Technique: Two-panel axial: CT | PSMA PET, [18F]PSMA-1007 tracer.
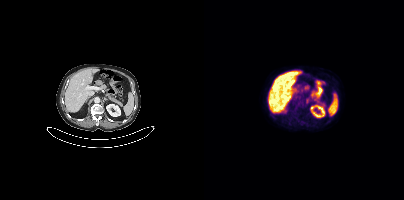
Findings: Coordinates are pixels of the whole 404×200 image, on the PET (right) panel. Small PSMA-avid focus (2 to 4 PET voxels across) near (center x, center y): (307, 100).